Paired axial CT (left) and PSMA PET (right), [18F]PSMA-1007 tracer. Acquired on Siemens Biograph mCT Flow 20. PET matrix 200×200, 4.1 mm in-plane voxel size.
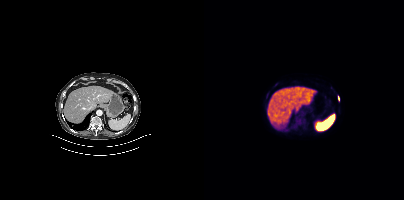
Coordinates are pixels of the whole 404×200 image, on the PET (right) panel. PSMA-avid tumor lesion bounding box (x1, y1, x2, y2): x1=338 y1=96 x2=339 y2=100.